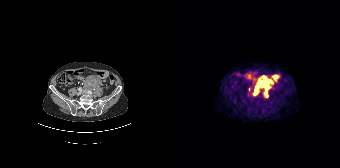
{"modality":"PSMA PET/CT","view":"axial","tracer":"68Ga","image_size":[340,168],"boxes_on":"pet_panel","coord_format":"x0,y0,x1,y1","lesion_bboxes":[[256,75,273,97],[254,90,257,94]],"small_foci_centers":[[249,89]]}